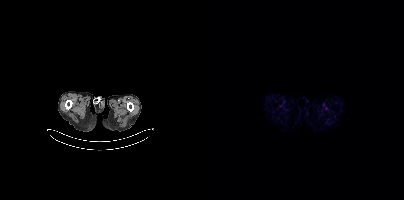
No tumor lesions annotated on this slice.